modality: PSMA PET/CT | tracer: 68Ga | view: axial | PET matrix: 256×256
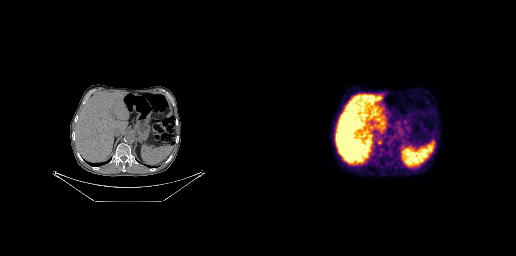
Negative for PSMA-avid disease on this slice.